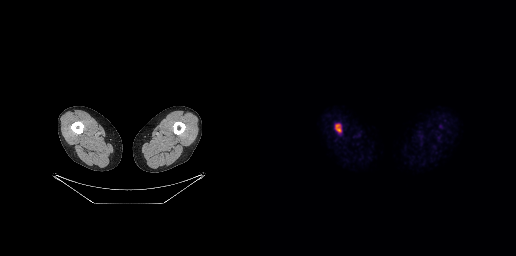
Coordinates are pixels of the whole 516×256 image, on the PET (right) panel. PSMA-avid tumor lesion bounding boxes:
| # | x0 | y0 | x1 | y1 |
|---|---|---|---|---|
| 1 | 335 | 123 | 341 | 133 |
Paired axial CT (left) and PSMA PET (right), 18F-PSMA tracer. Slice position z = -949 mm.